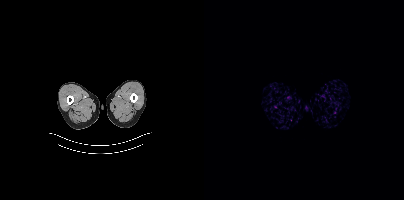
Findings: This slice has no annotated PSMA-avid lesion.
Technique: Paired axial CT (left) and PSMA PET (right), 68Ga-PSMA tracer. PET matrix 200×200, 4.1 mm in-plane voxel size.